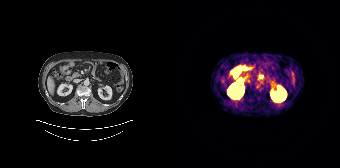
Negative for PSMA-avid disease on this slice.